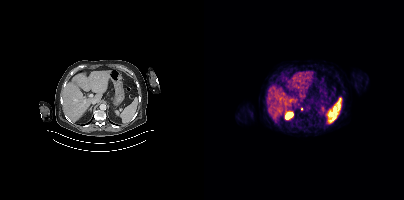
modality: PSMA PET/CT | tracer: [68Ga]Ga-PSMA-11 | view: axial
Coordinates are pixels of the whole 404×200 image, on the PET (right) panel. Small PSMA-avid focus (2 to 4 PET voxels across) near (center x, center y): (301, 109).